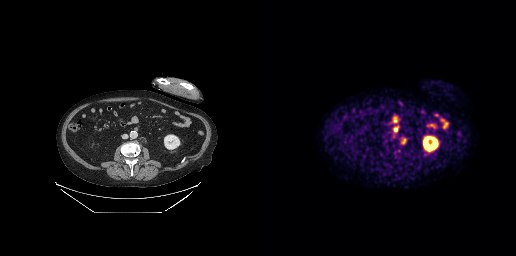
Coordinates are pixels of the whole 516×256 image, on the PET (right) panel. PSMA-avid tumor lesion bounding boxes (x0, y0)-(x1, y1): (394, 127)-(397, 131) | (402, 138)-(405, 143).
modality: PSMA PET/CT | tracer: 18F | view: axial | PET matrix: 256×256